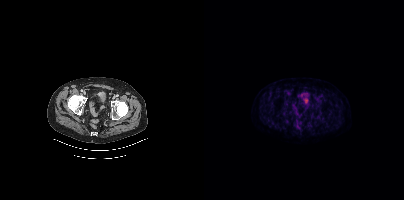
modality: PSMA PET/CT | tracer: 18F-PSMA | view: axial | PET matrix: 200×200
Negative for PSMA-avid disease on this slice.